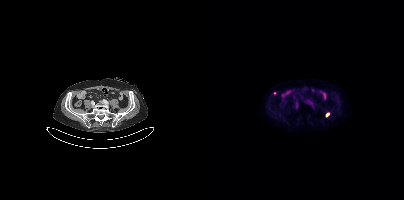
Coordinates are pixels of the whole 404×200 image, on the PET (right) panel. Small PSMA-avid focus (2 to 4 PET voxels across) near (center x, center y): (327, 114).